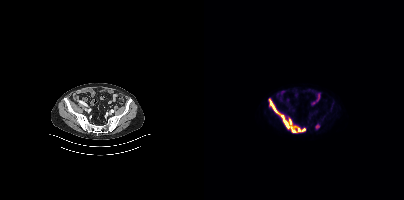
Findings: Coordinates are pixels of the whole 404×200 image, on the PET (right) panel. PSMA-avid tumor lesion bounding boxes (x0, y0)-(x1, y1): (269, 101)-(296, 132); (297, 127)-(305, 131). Small PSMA-avid focus (2 to 4 PET voxels across) near (center x, center y): (317, 126).
Technique: Left: CT. Right: PSMA PET, same axial level, 18F-PSMA tracer. acquired on Siemens Biograph mCT Flow 20. PET matrix 200×200, 4.1 mm in-plane voxel size.